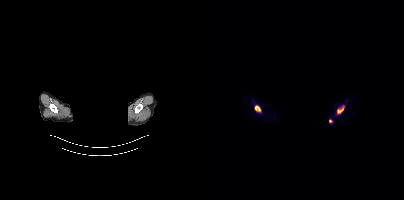
An anonymization step blacked out a rectangle over the head in this scan.
Coordinates are pixels of the whole 404×200 image, on the PET (right) panel. PSMA-avid tumor lesion bounding boxes (x1, y1, x2, y2): x1=337 y1=107 x2=343 y2=114 | x1=255 y1=106 x2=260 y2=112. Small PSMA-avid focus (2 to 4 PET voxels across) near (center x, center y): (330, 121).